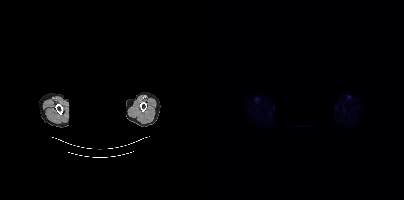
deidentification: privacy mask over head | modality: PSMA PET/CT | tracer: [18F]PSMA-1007 | view: axial
Negative for PSMA-avid disease on this slice.